Paired axial CT (left) and PSMA PET (right), [68Ga]Ga-PSMA-11 tracer. Acquired on GE Discovery 690. Slice position z = -782 mm.
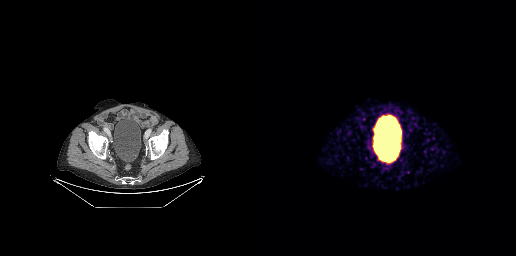
No PSMA-avid tumor lesions on this slice.